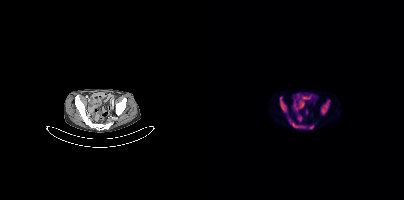
{"modality":"PSMA PET/CT","view":"axial","tracer":"18F","image_size":[404,200],"boxes_on":"pet_panel","coord_format":"x0,y0,x1,y1","lesion_bboxes":[[321,100,329,114],[289,119,306,128],[280,97,286,111],[309,125,313,129]]}